Two-panel axial: CT | PSMA PET, 18F-PSMA tracer. Slice 49 of 299. PET matrix 256×256, 2.7 mm in-plane voxel size.
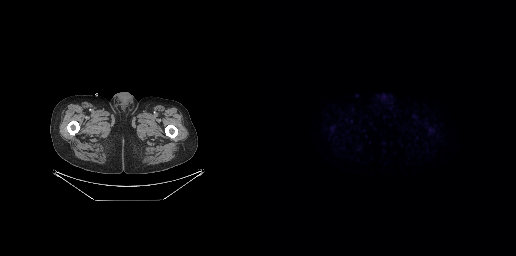
This slice has no annotated PSMA-avid lesion.